- Paired axial CT (left) and PSMA PET (right), [68Ga]Ga-PSMA-11 tracer
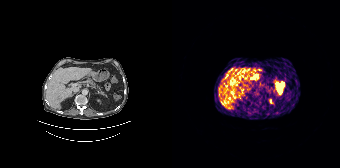
Findings: No PSMA-avid tumor lesions on this slice.